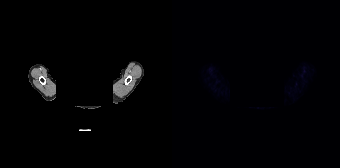
No tumor lesions annotated on this slice.
Facial anatomy redacted by setting a rectangular region of the head to black.